Technique: Two-panel axial: CT | PSMA PET, 18F-PSMA tracer. acquired on Siemens Biograph mCT Flow 20.
Note: A rectangular block over the head has been blanked out for de-identification.
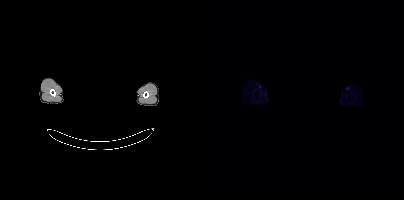
Findings: No PSMA-avid tumor lesions on this slice.